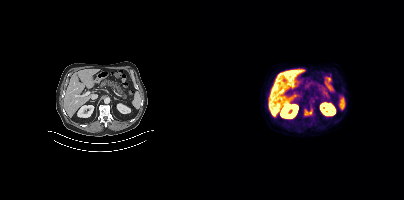
Coordinates are pixels of the whole 404×200 image, on the PET (right) panel. PSMA-avid tumor lesion bounding box (x0, y0)-(x1, y1): (304, 109)-(312, 115). Paired axial CT (left) and PSMA PET (right), 18F tracer. Acquired on Siemens Biograph mCT Flow 20. PET matrix 200×200, 4.1 mm in-plane voxel size.